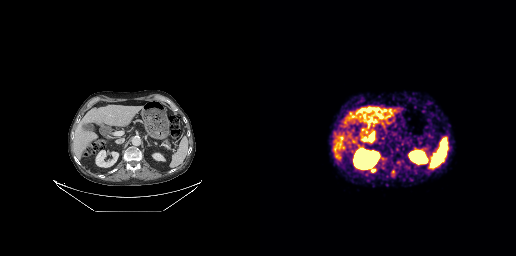
Coordinates are pixels of the whole 516×256 image, on the PET (right) panel. PSMA-avid tumor lesion bounding boxes (x0,y0,x1,y1): [370,167,376,172], [391,170,395,176].
modality: PSMA PET/CT | tracer: 68Ga | view: axial | PET matrix: 256×256